modality: PSMA PET/CT | tracer: [18F]PSMA-1007 | view: axial
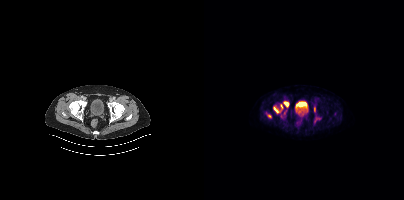
Coordinates are pixels of the whole 404×200 image, on the PET (right) panel. PSMA-avid tumor lesion bounding boxes (x0, y0)-(x1, y1): (284, 102)-(288, 106); (274, 108)-(277, 112). Small PSMA-avid focus (2 to 4 PET voxels across) near (center x, center y): (281, 106).